Paired axial CT (left) and PSMA PET (right), 18F tracer. Slice position z = -322 mm.
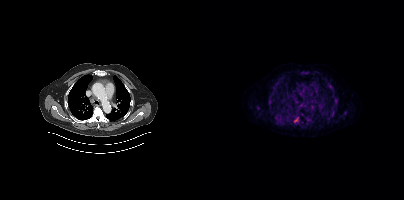
Coordinates are pixels of the whole 404×200 image, on the PET (right) panel. PSMA-avid tumor lesion bounding boxes (partial; 2 more foci not listed):
| # | x0 | y0 | x1 | y1 |
|---|---|---|---|---|
| 1 | 276 | 116 | 282 | 122 |
| 2 | 334 | 97 | 338 | 102 |
| 3 | 307 | 119 | 311 | 123 |
| 4 | 343 | 111 | 347 | 115 |
| 5 | 294 | 117 | 298 | 122 |
| 6 | 332 | 108 | 336 | 113 |
| 7 | 302 | 71 | 307 | 74 |
| 8 | 270 | 91 | 274 | 94 |
| 9 | 256 | 106 | 259 | 110 |
| 10 | 327 | 116 | 331 | 119 |
Small PSMA-avid foci (2 to 4 PET voxels across) near (center x, center y): (331, 89); (270, 105); (303, 126); (269, 97); (271, 112).